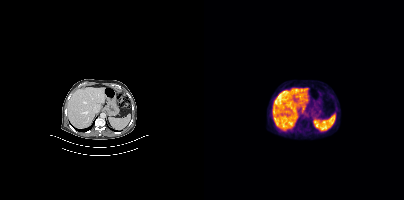
- Two-panel axial: CT | PSMA PET, [18F]PSMA-1007 tracer
- PET matrix 200×200, 4.1 mm in-plane voxel size
Findings: This slice has no annotated PSMA-avid lesion.